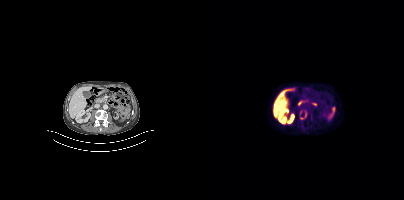
Findings: Coordinates are pixels of the whole 404×200 image, on the PET (right) panel. PSMA-avid tumor lesion bounding box (x0, y0)-(x1, y1): (300, 110)-(307, 119).
Technique: Left: CT. Right: PSMA PET, same axial level, 18F tracer. acquired on Siemens Biograph mCT Flow 20. PET matrix 200×200, 4.1 mm in-plane voxel size.